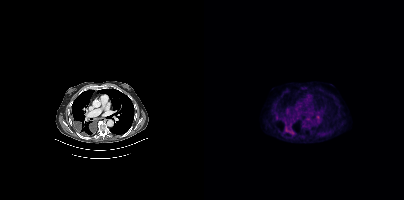
Coordinates are pixels of the whole 404×200 image, on the PET (right) panel. PSMA-avid tumor lesion bounding boxes (x0,y0,x1,y1): [285,127,293,134] [275,115,279,119].